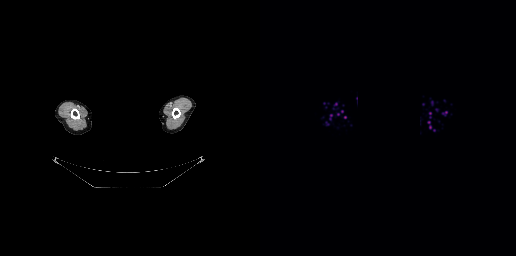
Two-panel axial: CT | PSMA PET, 18F tracer. PET matrix 256×256, 2.7 mm in-plane voxel size. Facial anatomy redacted by setting a rectangular region of the head to black. Negative for PSMA-avid disease on this slice.